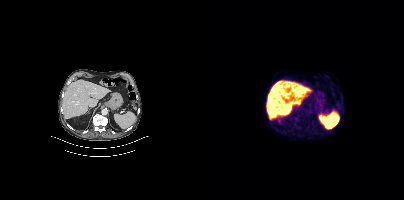
No tumor lesions annotated on this slice. Two-panel axial: CT | PSMA PET, [18F]PSMA-1007 tracer. Acquired on Siemens Biograph mCT Flow 20. Slice position z = -1218 mm.